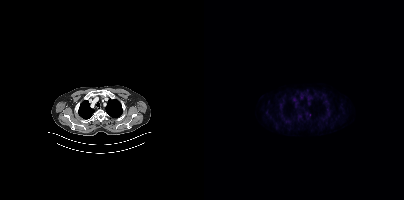
Two-panel axial: CT | PSMA PET, [18F]PSMA-1007 tracer. Slice 333 of 421. PET matrix 200×200, 4.1 mm in-plane voxel size. This slice has no annotated PSMA-avid lesion.